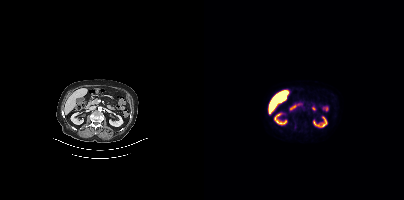
{"modality":"PSMA PET/CT","view":"axial","tracer":"18F-PSMA","image_size":[404,200],"boxes_on":"pet_panel","coord_format":"x0,y0,x1,y1","psma_avid_lesions":false}